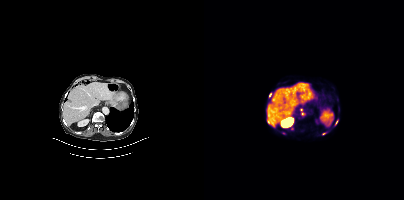
{"modality":"PSMA PET/CT","view":"axial","tracer":"68Ga-PSMA","image_size":[404,200],"boxes_on":"pet_panel","coord_format":"x0,y0,x1,y1","partial":true,"lesion_bboxes":[[267,120,270,124],[335,120,337,125],[322,132,326,134]],"small_foci_centers":[[292,128],[301,109],[302,113]]}